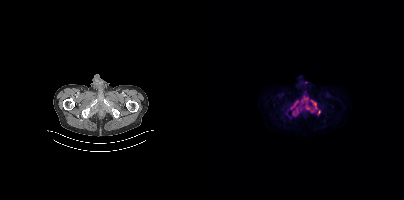
{"modality":"PSMA PET/CT","view":"axial","tracer":"18F","image_size":[404,200],"boxes_on":"pet_panel","coord_format":"x0,y0,x1,y1","partial":true,"lesion_bboxes":[[291,95,320,115]],"small_foci_centers":[[306,82]]}